Privacy masking over the head, with the pixels inside a rectangle set to black.
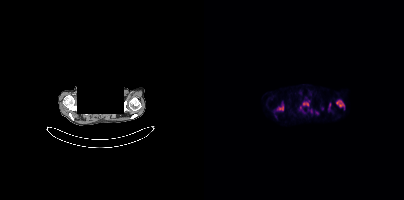
Coordinates are pixels of the whole 404×200 image, on the PET (right) panel. PSMA-avid tumor lesion bounding boxes (x0,y0,x1,y1): [336,100,344,107], [277,105,283,110], [303,102,308,105], [328,103,330,109]. Small PSMA-avid foci (2 to 4 PET voxels across) near (center x, center y): (317, 113), (300, 108).